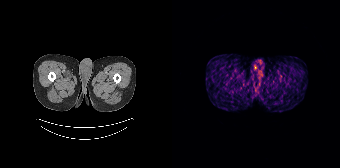
- Two-panel axial: CT | PSMA PET, 68Ga-PSMA tracer
Findings: Negative for PSMA-avid disease on this slice.